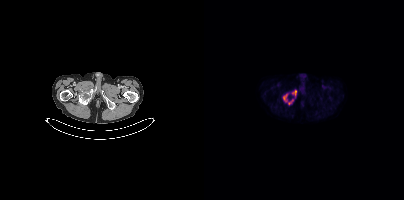
Coordinates are pixels of the whole 404×200 image, on the PET (right) panel. PSMA-avid tumor lesion bounding boxes:
| # | x0 | y0 | x1 | y1 |
|---|---|---|---|---|
| 1 | 283 | 94 | 293 | 104 |
| 2 | 292 | 90 | 296 | 95 |
Small PSMA-avid focus (2 to 4 PET voxels across) near (center x, center y): (294, 97).
Left: CT. Right: PSMA PET, same axial level, [18F]PSMA-1007 tracer.